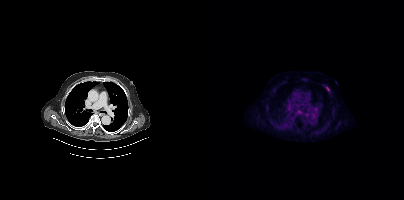
Findings: Coordinates are pixels of the whole 404×200 image, on the PET (right) panel. PSMA-avid tumor lesion bounding box (x0,y0,x1,y1): [326,86,329,91].
- Paired axial CT (left) and PSMA PET (right), [18F]PSMA-1007 tracer
- PET matrix 200×200, 4.1 mm in-plane voxel size